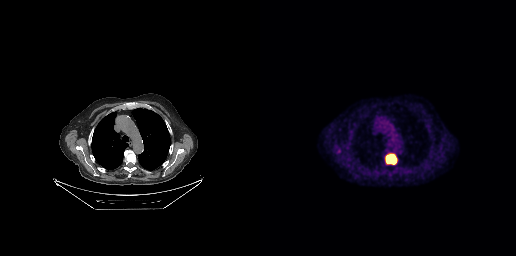
Paired axial CT (left) and PSMA PET (right), [18F]PSMA-1007 tracer. Acquired on GE Discovery 690. Slice position z = -186 mm.
Coordinates are pixels of the whole 516×256 image, on the PET (right) panel. PSMA-avid tumor lesion bounding boxes:
| # | x0 | y0 | x1 | y1 |
|---|---|---|---|---|
| 1 | 385 | 153 | 397 | 164 |